Technique: Two-panel axial: CT | PSMA PET, [18F]PSMA-1007 tracer. acquired on Siemens Biograph mCT Flow 20. slice position z = -1013 mm. PET matrix 200×200, 4.1 mm in-plane voxel size.
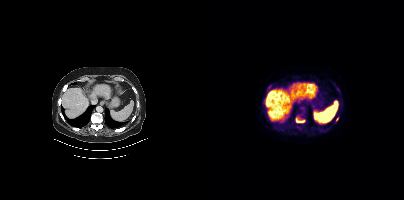
Findings: Coordinates are pixels of the whole 404×200 image, on the PET (right) panel. (showing 7 of 9 foci) PSMA-avid tumor lesion bounding boxes (x0,y0,x1,y1): [296,118,301,122], [298,113,301,117], [337,87,339,91], [336,117,338,121]. Small PSMA-avid foci (2 to 4 PET voxels across) near (center x, center y): (270, 86), (304, 118), (324, 130).